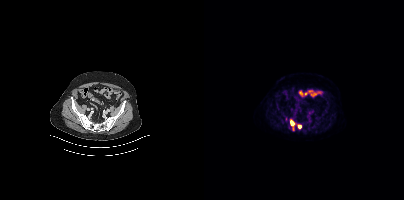
Coordinates are pixels of the whole 404×200 image, on the PET (right) panel. (showing 2 of 3 foci) PSMA-avid tumor lesion bounding box (x0, y0)-(x1, y1): (290, 120)-(294, 126). Small PSMA-avid focus (2 to 4 PET voxels across) near (center x, center y): (299, 126).